- the head region is masked for de-identification
- Two-panel axial: CT | PSMA PET, [18F]PSMA-1007 tracer
- slice position z = -844 mm
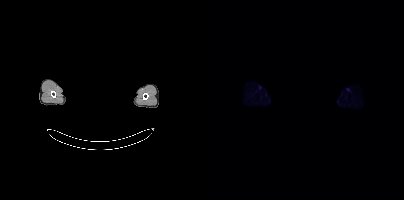
Findings: Negative for PSMA-avid disease on this slice.